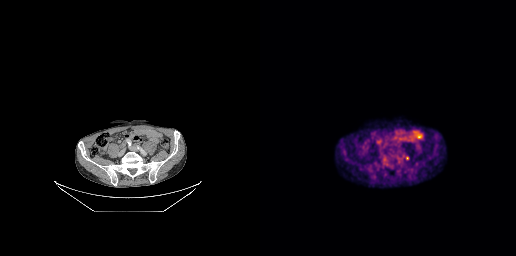
Two-panel axial: CT | PSMA PET, 18F-PSMA tracer. Acquired on GE Discovery 690. PET matrix 256×256, 2.7 mm in-plane voxel size. Coordinates are pixels of the whole 516×256 image, on the PET (right) panel. Small PSMA-avid focus (2 to 4 PET voxels across) near (center x, center y): (406, 157).